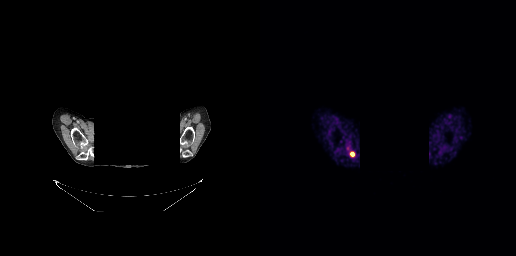
Technique: Two-panel axial: CT | PSMA PET, 68Ga-PSMA tracer. PET matrix 256×256, 2.7 mm in-plane voxel size.
Note: The head region is masked for de-identification.
Findings: Coordinates are pixels of the whole 516×256 image, on the PET (right) panel. PSMA-avid tumor lesion bounding box (x0,y0,x1,y1): [350,152,354,156].